Left: CT. Right: PSMA PET, same axial level, [18F]PSMA-1007 tracer. Slice position z = -713 mm.
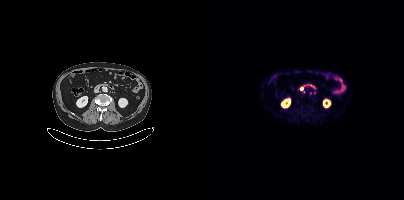
No tumor lesions annotated on this slice.